- Left: CT. Right: PSMA PET, same axial level, 18F tracer
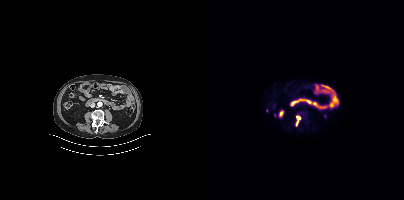
Findings: Coordinates are pixels of the whole 404×200 image, on the PET (right) panel. PSMA-avid tumor lesion bounding box (x0, y0)-(x1, y1): (296, 116)-(300, 125). Small PSMA-avid focus (2 to 4 PET voxels across) near (center x, center y): (266, 110).